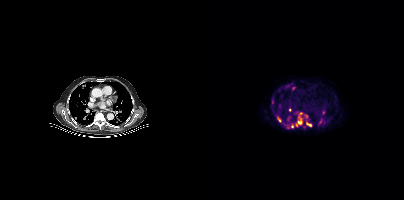
{"modality":"PSMA PET/CT","view":"axial","tracer":"18F","image_size":[404,200],"boxes_on":"pet_panel","coord_format":"x0,y0,x1,y1","partial":true,"lesion_bboxes":[[295,113,302,126],[277,117,281,122],[306,123,312,126],[322,110,325,114]],"small_foci_centers":[[292,125],[293,88],[289,110],[272,99],[287,127]]}